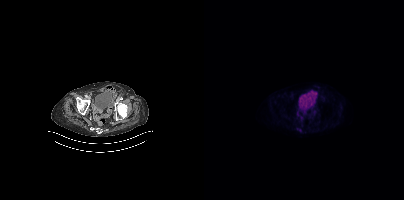
- Two-panel axial: CT | PSMA PET, 18F-PSMA tracer
- slice position z = -944 mm
- PET matrix 200×200, 4.1 mm in-plane voxel size
Findings: Only PSMA-avid lesion pieces thinner than 2 PET voxels on this slice (not listed).